Paired axial CT (left) and PSMA PET (right), 18F-PSMA tracer. Acquired on Siemens Biograph mCT Flow 20. PET matrix 200×200, 4.1 mm in-plane voxel size.
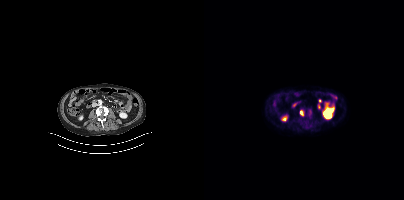
Coordinates are pixels of the whole 404×200 image, on the PET (right) panel. Small PSMA-avid foci (2 to 4 PET voxels across) near (center x, center y): (301, 112) / (310, 111).